Paired axial CT (left) and PSMA PET (right), [68Ga]Ga-PSMA-11 tracer.
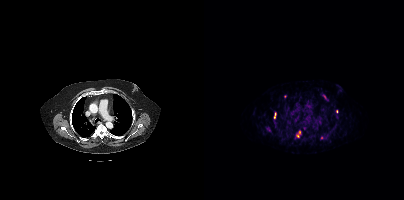
Coordinates are pixels of the whole 404×200 image, on the PET (right) panel. (showing 6 of 7 foci) PSMA-avid tumor lesion bounding boxes (x0, y0)-(x1, y1): (295, 130)-(301, 138) | (323, 95)-(326, 99) | (274, 113)-(275, 118). Small PSMA-avid foci (2 to 4 PET voxels across) near (center x, center y): (337, 111) | (285, 96) | (321, 137).